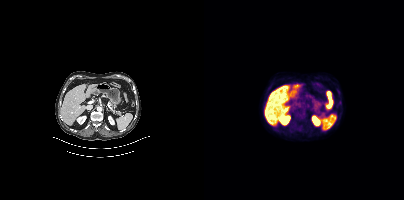
Two-panel axial: CT | PSMA PET, [18F]PSMA-1007 tracer. No tumor lesions annotated on this slice.